Left: CT. Right: PSMA PET, same axial level, 18F tracer.
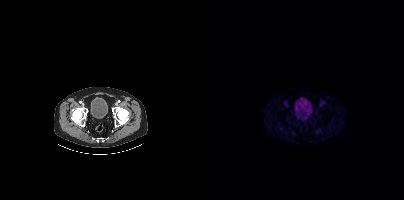
No PSMA-avid tumor lesions on this slice.